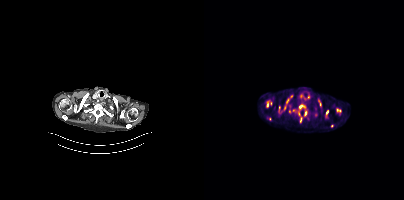
- Paired axial CT (left) and PSMA PET (right), [18F]PSMA-1007 tracer
- slice 309 of 367
Findings: Coordinates are pixels of the whole 404×200 image, on the PET (right) panel. (showing 5 of 6 foci) PSMA-avid tumor lesion bounding boxes (x0, y0)-(x1, y1): (298, 104)-(305, 122) | (285, 98)-(290, 105) | (304, 110)-(307, 116). Small PSMA-avid foci (2 to 4 PET voxels across) near (center x, center y): (293, 110) | (269, 119).